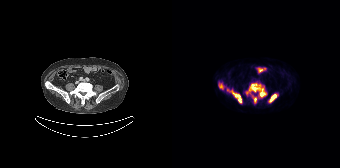
{"modality":"PSMA PET/CT","view":"axial","tracer":"18F-PSMA","image_size":[340,168],"boxes_on":"pet_panel","coord_format":"x0,y0,x1,y1","partial":true,"lesion_bboxes":[[246,83,266,97],[227,89,241,103],[269,94,277,102],[219,83,223,89],[252,96,256,102]]}